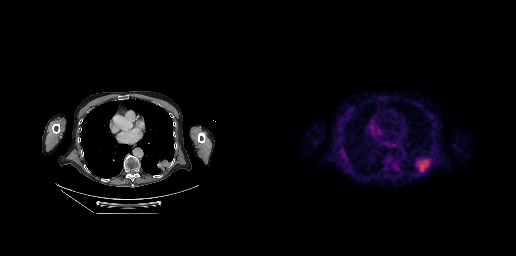
{"modality":"PSMA PET/CT","view":"axial","tracer":"18F","image_size":[516,256],"boxes_on":"pet_panel","coord_format":"x0,y0,x1,y1","lesion_bboxes":[[417,159,429,171]]}